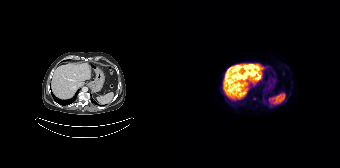
{"modality":"PSMA PET/CT","view":"axial","tracer":"18F","image_size":[340,168],"boxes_on":"pet_panel","coord_format":"x0,y0,x1,y1","partial":true,"lesion_bboxes":[[250,71,255,75]],"small_foci_centers":[[237,75],[250,65],[236,67],[258,77],[245,66]]}